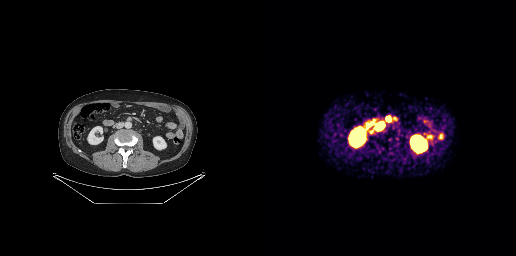
Findings: Coordinates are pixels of the whole 516×256 image, on the PET (right) panel. PSMA-avid tumor lesion bounding boxes (x1, y1, x2, y2): x1=376 y1=122 x2=383 y2=129 | x1=386 y1=116 x2=390 y2=121 | x1=370 y1=130 x2=374 y2=134.
- Paired axial CT (left) and PSMA PET (right), 68Ga tracer
- slice position z = -697 mm
- PET matrix 256×256, 2.7 mm in-plane voxel size